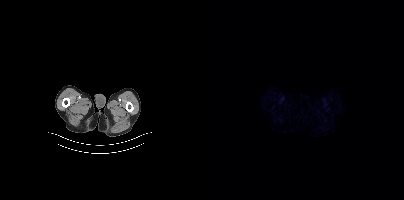
No PSMA-avid tumor lesions on this slice.